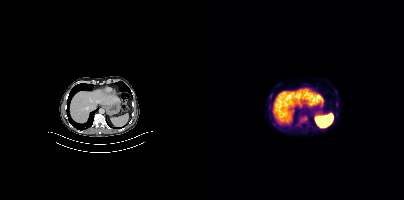
Technique: Two-panel axial: CT | PSMA PET, 18F tracer. acquired on Siemens Biograph mCT Flow 20.
Findings: Coordinates are pixels of the whole 404×200 image, on the PET (right) panel. PSMA-avid tumor lesion bounding box (x0, y0)-(x1, y1): (301, 115)-(307, 122).